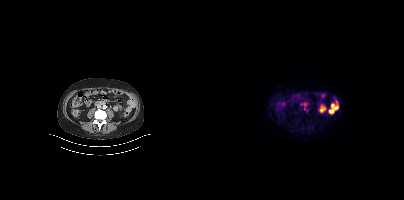
Coordinates are pixels of the whole 404×200 image, on the PET (right) panel. Small PSMA-avid focus (2 to 4 PET voxels across) near (center x, center y): (304, 108).